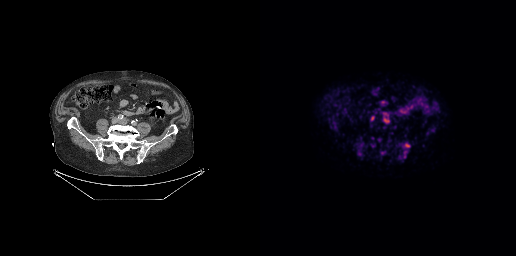
Technique: Two-panel axial: CT | PSMA PET, [18F]PSMA-1007 tracer.
Findings: Coordinates are pixels of the whole 516×256 image, on the PET (right) panel. (showing 2 of 3 foci) PSMA-avid tumor lesion bounding boxes (x0,y0,x1,y1): [403,143,410,147]; [404,151,406,157].